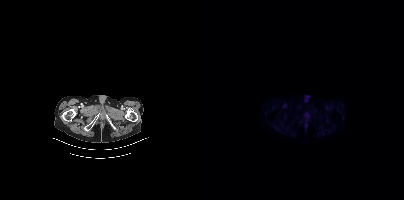
Technique: Paired axial CT (left) and PSMA PET (right), 68Ga-PSMA tracer. acquired on Siemens Biograph mCT Flow 20. PET matrix 200×200, 4.1 mm in-plane voxel size.
Findings: No tumor lesions annotated on this slice.